Technique: Two-panel axial: CT | PSMA PET, 68Ga tracer. acquired on Siemens Biograph 64-4R TruePoint. slice 159 of 195.
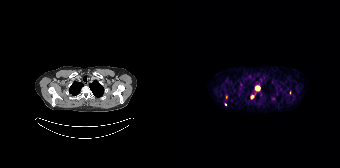
Findings: Coordinates are pixels of the whole 340×168 image, on the PET (right) panel. (showing 4 of 6 foci) PSMA-avid tumor lesion bounding box (x0,y0,x1,y1): [255,86,260,90]. Small PSMA-avid foci (2 to 4 PET voxels across) near (center x, center y): (252, 96) (226, 96) (225, 104).